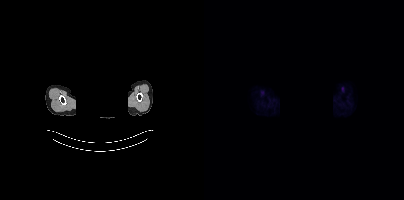
{"modality":"PSMA PET/CT","view":"axial","tracer":"18F-PSMA","image_size":[404,200],"boxes_on":"pet_panel","coord_format":"x0,y0,x1,y1","psma_avid_lesions":false,"de-identification":"face masked with black rectangle"}